- Two-panel axial: CT | PSMA PET, 18F tracer
- slice position z = -1024 mm
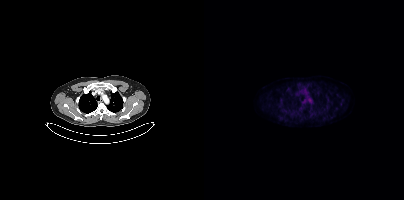
Findings: Negative for PSMA-avid disease on this slice.